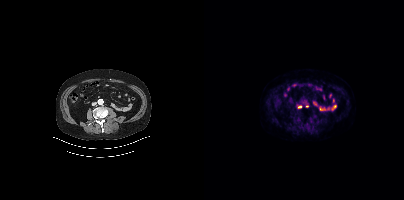
modality: PSMA PET/CT | tracer: 18F | view: axial
Coordinates are pixels of the whole 404×200 image, on the PET (right) panel. (showing 1 of 2 foci) Small PSMA-avid focus (2 to 4 PET voxels across) near (center x, center y): (300, 106).